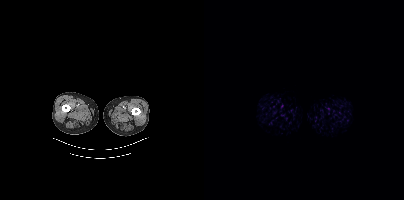
{"image_size":[404,200],"boxes_on":"pet_panel","coord_format":"x0,y0,x1,y1","psma_avid_lesions":false,"modality":"PSMA PET/CT","view":"axial","tracer":"18F-PSMA"}